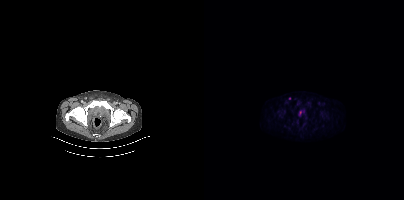
{"modality":"PSMA PET/CT","view":"axial","tracer":"[18F]PSMA-1007","image_size":[404,200],"boxes_on":"pet_panel","coord_format":"x0,y0,x1,y1","lesion_bboxes":[],"small_foci_centers":[[289,98],[300,112]]}